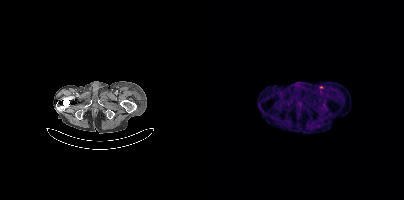
Paired axial CT (left) and PSMA PET (right), 68Ga tracer. PET matrix 200×200, 4.1 mm in-plane voxel size. Coordinates are pixels of the whole 404×200 image, on the PET (right) panel. Small PSMA-avid focus (2 to 4 PET voxels across) near (center x, center y): (321, 87).